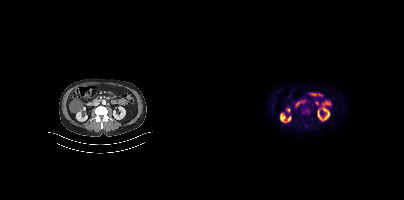
{"modality":"PSMA PET/CT","view":"axial","tracer":"18F-PSMA","image_size":[404,200],"boxes_on":"pet_panel","coord_format":"x0,y0,x1,y1","psma_avid_lesions":false}